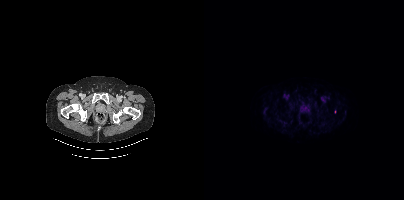
Two-panel axial: CT | PSMA PET, 18F-PSMA tracer. Acquired on Siemens Biograph mCT Flow 20. Only PSMA-avid lesion pieces thinner than 2 PET voxels on this slice (not listed).